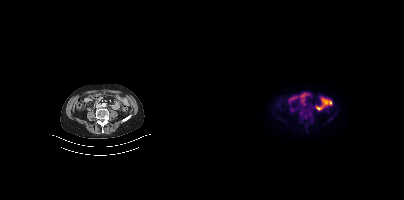
Left: CT. Right: PSMA PET, same axial level, [18F]PSMA-1007 tracer. Acquired on Siemens Biograph mCT Flow 20. Slice position z = -643 mm. Coordinates are pixels of the whole 404×200 image, on the PET (right) panel. Small PSMA-avid focus (2 to 4 PET voxels across) near (center x, center y): (304, 104).